Facial anatomy redacted by setting a rectangular region of the head to black.
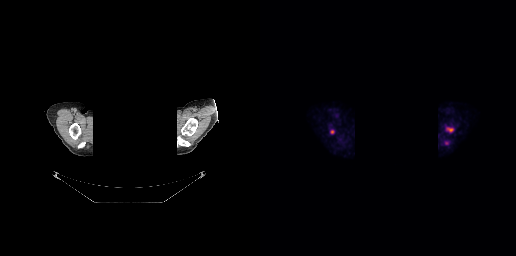
Coordinates are pixels of the whole 516×256 image, on the PET (right) panel. PSMA-avid tumor lesion bounding boxes (x0,y0,x1,y1): [446,127,453,132], [330,129,334,134]. Small PSMA-avid focus (2 to 4 PET voxels across) near (center x, center y): (446, 142).